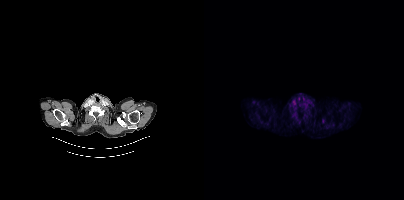
- Paired axial CT (left) and PSMA PET (right), 18F-PSMA tracer
- slice position z = -936 mm
Findings: Negative for PSMA-avid disease on this slice.